Paired axial CT (left) and PSMA PET (right), 18F-PSMA tracer. PET matrix 168×168, 4.1 mm in-plane voxel size.
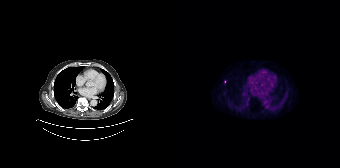
Only PSMA-avid lesion pieces thinner than 2 PET voxels on this slice (not listed).